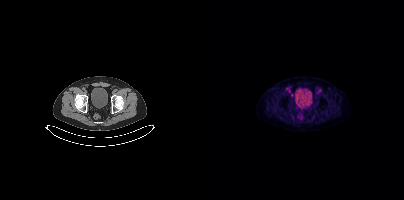
{"modality":"PSMA PET/CT","view":"axial","tracer":"18F","image_size":[404,200],"boxes_on":"pet_panel","coord_format":"x0,y0,x1,y1","lesion_bboxes":[],"small_foci_centers":[[291,94]]}